Paired axial CT (left) and PSMA PET (right), [68Ga]Ga-PSMA-11 tracer.
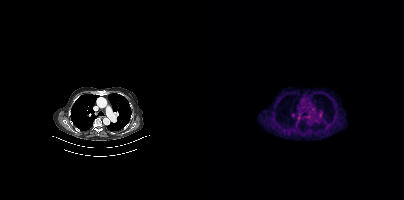
No PSMA-avid tumor lesions on this slice.